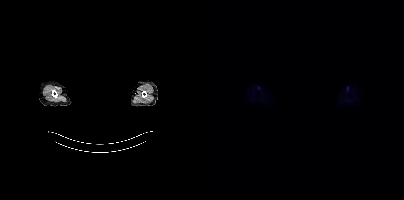
- a rectangle over the head was blacked out to remove identifiable facial features
- Paired axial CT (left) and PSMA PET (right), [18F]PSMA-1007 tracer
Findings: Negative for PSMA-avid disease on this slice.